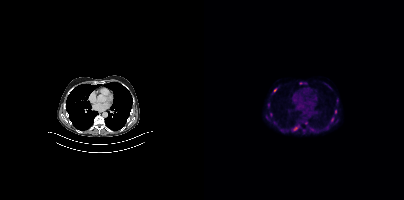
Coordinates are pixels of the whole 404×200 image, on the PET (right) panel. PSMA-avid tumor lesion bounding boxes (x1, y1, x2, y2): x1=293 y1=125 x2=299 y2=130; x1=299 y1=82 x2=306 y2=84; x1=273 y1=88 x2=277 y2=92; x1=331 y1=117 x2=334 y2=121. Small PSMA-avid foci (2 to 4 PET voxels across) near (center x, center y): (335, 111); (268, 104).
modality: PSMA PET/CT | tracer: [18F]PSMA-1007 | view: axial | PET matrix: 200×200